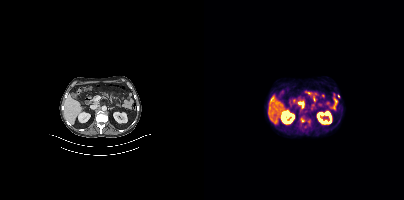
Technique: Left: CT. Right: PSMA PET, same axial level, [18F]PSMA-1007 tracer. PET matrix 200×200, 4.1 mm in-plane voxel size.
Findings: Coordinates are pixels of the whole 404×200 image, on the PET (right) panel. (showing 3 of 4 foci) PSMA-avid tumor lesion bounding box (x1, y1, x2, y2): x1=300 y1=117 x2=305 y2=122. Small PSMA-avid foci (2 to 4 PET voxels across) near (center x, center y): (309, 121); (338, 95).